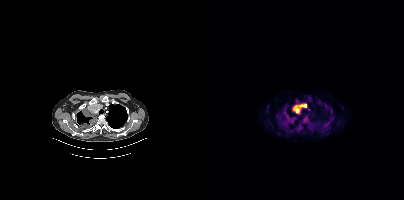
- Left: CT. Right: PSMA PET, same axial level, 18F tracer
- PET matrix 200×200, 4.1 mm in-plane voxel size
Findings: Coordinates are pixels of the whole 404×200 image, on the PET (right) panel. (showing 4 of 5 foci) PSMA-avid tumor lesion bounding boxes (x1, y1, x2, y2): x1=291 y1=103 x2=306 y2=113 / x1=283 y1=109 x2=293 y2=121 / x1=303 y1=118 x2=307 y2=121. Small PSMA-avid focus (2 to 4 PET voxels across) near (center x, center y): (308, 109).